Paired axial CT (left) and PSMA PET (right), 18F-PSMA tracer. PET matrix 200×200, 4.1 mm in-plane voxel size.
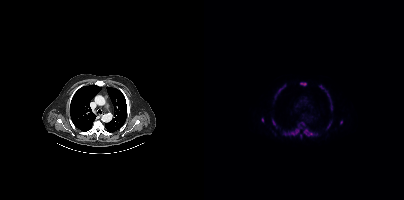
Coordinates are pixels of the whole 404×200 image, on the PET (right) panel. (showing 13 of 15 foci) PSMA-avid tumor lesion bounding boxes (x1, y1, x2, y2): x1=283 y1=122 x2=304 y2=135; x1=325 y1=90 x2=332 y2=109; x1=300 y1=82 x2=306 y2=85; x1=303 y1=128 x2=307 y2=134; x1=272 y1=119 x2=275 y2=125; x1=278 y1=85 x2=285 y2=93; x1=320 y1=86 x2=324 y2=89; x1=261 y1=118 x2=263 y2=122; x1=327 y1=124 x2=330 y2=128; x1=300 y1=134 x2=302 y2=138; x1=313 y1=133 x2=317 y2=135; x1=275 y1=94 x2=276 y2=98. Small PSMA-avid focus (2 to 4 PET voxels across) near (center x, center y): (341, 122).